- Two-panel axial: CT | PSMA PET, 18F tracer
- PET matrix 200×200, 4.1 mm in-plane voxel size
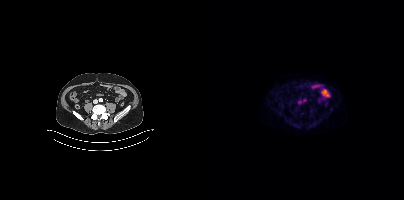
Findings: No PSMA-avid tumor lesions on this slice.